modality: PSMA PET/CT | tracer: 68Ga | view: axial
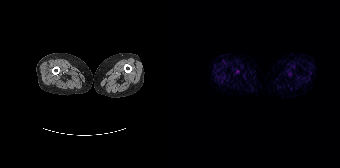
No tumor lesions annotated on this slice.